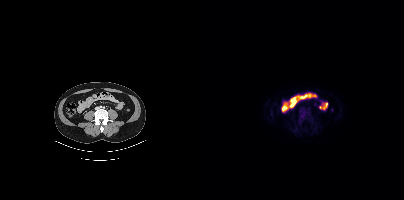
{"modality":"PSMA PET/CT","view":"axial","tracer":"18F-PSMA","image_size":[404,200],"boxes_on":"pet_panel","coord_format":"x0,y0,x1,y1","psma_avid_lesions":false}